modality: PSMA PET/CT | tracer: 18F-PSMA | view: axial | PET matrix: 200×200
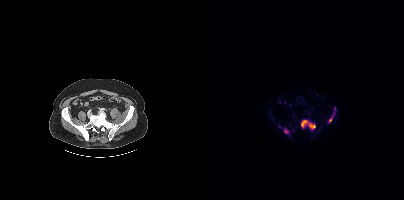
Coordinates are pixels of the whole 404×200 image, on the PET (right) panel. (showing 3 of 5 foci) PSMA-avid tumor lesion bounding boxes (x0, y0)-(x1, y1): (301, 120)-(315, 129); (328, 115)-(333, 122); (284, 130)-(288, 133).